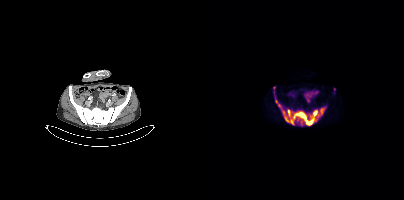
Coordinates are pixels of the whole 404×200 image, on the PET (right) panel. PSMA-avid tumor lesion bounding boxes:
| # | x0 | y0 | x1 | y1 |
|---|---|---|---|---|
| 1 | 275 | 96 | 325 | 125 |
| 2 | 273 | 87 | 275 | 93 |
Small PSMA-avid focus (2 to 4 PET voxels across) near (center x, center y): (334, 89).
Two-panel axial: CT | PSMA PET, [18F]PSMA-1007 tracer. Acquired on Siemens Biograph mCT Flow 20. Slice position z = -1406 mm.